Technique: Left: CT. Right: PSMA PET, same axial level, 18F-PSMA tracer. acquired on Siemens Biograph mCT Flow 20.
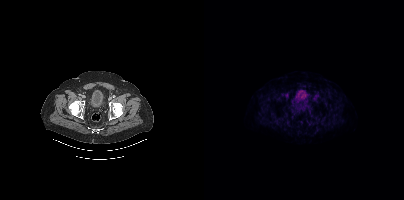
Findings: No tumor lesions annotated on this slice.